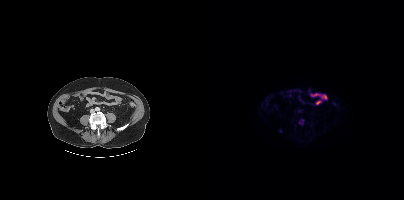
Two-panel axial: CT | PSMA PET, 18F-PSMA tracer. PET matrix 200×200, 4.1 mm in-plane voxel size. No tumor lesions annotated on this slice.